Technique: Left: CT. Right: PSMA PET, same axial level, 18F-PSMA tracer. acquired on Siemens Biograph mCT Flow 20. PET matrix 200×200, 4.1 mm in-plane voxel size.
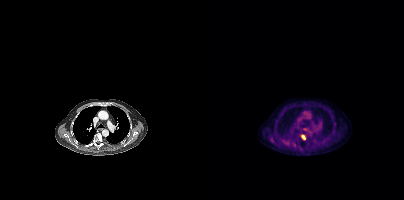
Findings: Coordinates are pixels of the whole 404×200 image, on the PET (right) panel. PSMA-avid tumor lesion bounding box (x1, y1, x2, y2): x1=301 y1=134 x2=305 y2=139. Small PSMA-avid focus (2 to 4 PET voxels across) near (center x, center y): (294, 144).